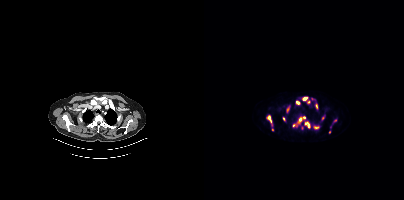
Coordinates are pixels of the whole 404×200 image, on the PET (right) panel. (showing 12 of 16 foci) PSMA-avid tumor lesion bounding boxes (x0,y0,x1,y1): [298,116,305,123] [305,121,310,128] [267,115,271,122] [303,97,307,100] [315,104,317,108] [314,126,318,128]. Small PSMA-avid foci (2 to 4 PET voxels across) near (center x, center y): (297, 102) (288, 110) (284, 118) (294, 125) (272, 129) (329, 131).